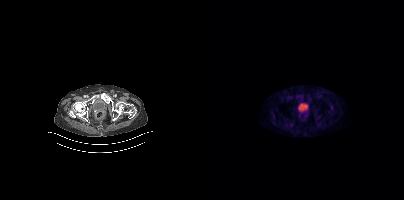
Findings: No PSMA-avid tumor lesions on this slice.
- Left: CT. Right: PSMA PET, same axial level, 18F-PSMA tracer
- acquired on Siemens Biograph mCT Flow 20
- slice position z = -1451 mm
- PET matrix 200×200, 4.1 mm in-plane voxel size